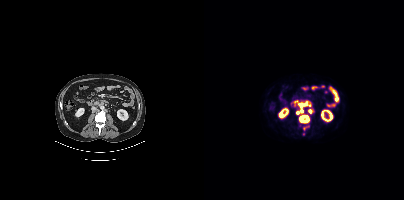
{"modality":"PSMA PET/CT","view":"axial","tracer":"18F","image_size":[404,200],"boxes_on":"pet_panel","coord_format":"x0,y0,x1,y1","partial":true,"lesion_bboxes":[[299,115,309,123],[299,102,310,112],[308,109,312,113]],"small_foci_centers":[[297,112]]}